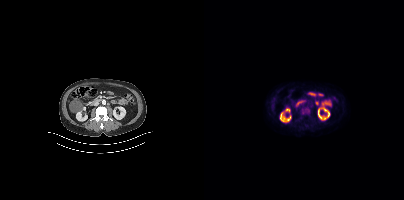
No tumor lesions annotated on this slice.